Left: CT. Right: PSMA PET, same axial level, 18F-PSMA tracer. Acquired on Siemens Biograph mCT Flow 20. Slice 131 of 387.
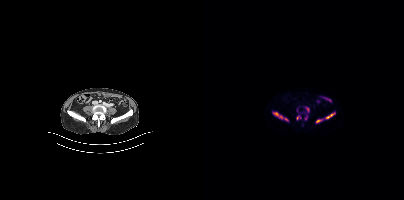
Coordinates are pixels of the whole 404×200 image, on the PET (right) panel. PSMA-avid tumor lesion bounding boxes:
| # | x0 | y0 | x1 | y1 |
|---|---|---|---|---|
| 1 | 273 | 112 | 282 | 118 |
| 2 | 326 | 113 | 335 | 118 |
| 3 | 316 | 119 | 322 | 123 |
| 4 | 296 | 116 | 300 | 119 |
| 5 | 306 | 107 | 308 | 111 |
Small PSMA-avid foci (2 to 4 PET voxels across) near (center x, center y): (286, 119); (305, 118).